Paired axial CT (left) and PSMA PET (right), [18F]PSMA-1007 tracer. Acquired on Siemens Biograph mCT Flow 20. Slice 315 of 438. PET matrix 200×200, 4.1 mm in-plane voxel size.
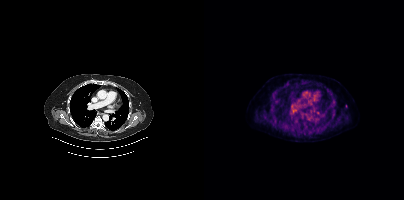
Only PSMA-avid lesion pieces thinner than 2 PET voxels on this slice (not listed).